- Left: CT. Right: PSMA PET, same axial level, 18F-PSMA tracer
- acquired on Siemens Biograph mCT Flow 20
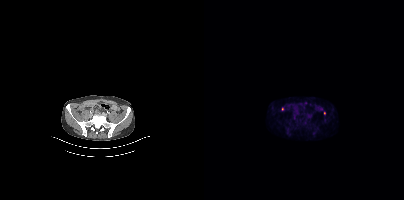
Findings: Coordinates are pixels of the whole 404×200 image, on the PET (right) panel. Small PSMA-avid focus (2 to 4 PET voxels across) near (center x, center y): (324, 113).